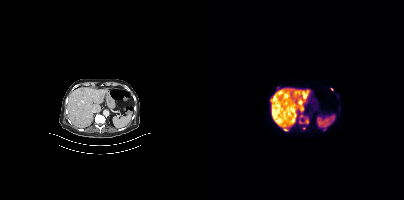
modality: PSMA PET/CT | tracer: [18F]PSMA-1007 | view: axial
Coordinates are pixels of the whole 404×200 image, on the PET (right) panel. (showing 9 of 11 foci) PSMA-avid tumor lesion bounding boxes (x0, y0)-(x1, y1): (272, 114)-(275, 118) | (283, 128)-(287, 131). Small PSMA-avid foci (2 to 4 PET voxels across) near (center x, center y): (304, 128) | (287, 110) | (301, 116) | (307, 122) | (331, 89) | (282, 111) | (307, 89).